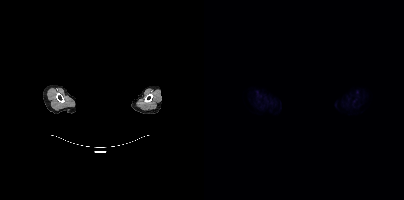
The head region is masked for de-identification.
No PSMA-avid tumor lesions on this slice.